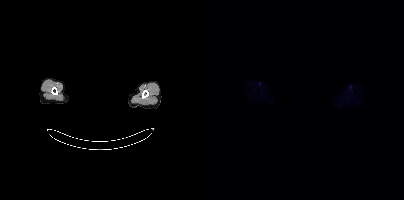
Findings: No tumor lesions annotated on this slice.
Technique: Two-panel axial: CT | PSMA PET, 18F tracer. acquired on Siemens Biograph mCT Flow 20. PET matrix 200×200, 4.1 mm in-plane voxel size.
Note: Facial anatomy redacted by setting a rectangular region of the head to black.